Technique: Left: CT. Right: PSMA PET, same axial level, 18F tracer. slice 145 of 409. PET matrix 200×200, 4.1 mm in-plane voxel size.
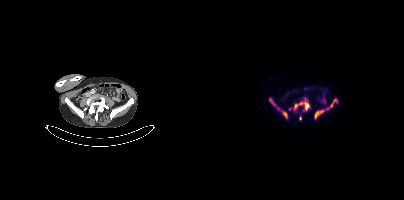
Findings: Coordinates are pixels of the whole 404×200 image, on the PET (right) panel. (showing 8 of 10 foci) PSMA-avid tumor lesion bounding boxes (x0,y0,x1,y1): [294,101,309,110], [329,98,337,108], [315,111,320,118], [281,110,287,117], [270,98,275,105]. Small PSMA-avid foci (2 to 4 PET voxels across) near (center x, center y): (278, 108), (300, 118), (323, 110).